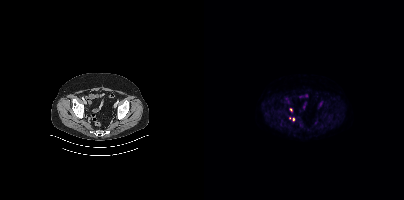
Left: CT. Right: PSMA PET, same axial level, 18F-PSMA tracer. Acquired on Siemens Biograph mCT Flow 20. Slice position z = -871 mm. Coordinates are pixels of the whole 404×200 image, on the PET (right) panel. Small PSMA-avid foci (2 to 4 PET voxels across) near (center x, center y): (291, 109) (293, 119) (289, 117).